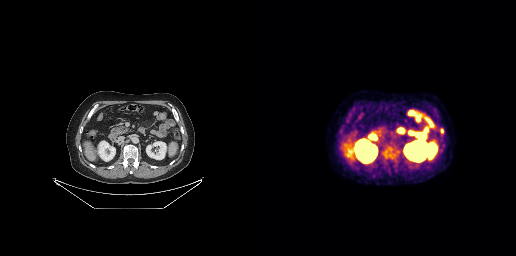
Coordinates are pixels of the whole 516×256 image, on the PET (right) panel. Small PSMA-avid focus (2 to 4 PET voxels across) near (center x, center y): (442, 130).